- Two-panel axial: CT | PSMA PET, [18F]PSMA-1007 tracer
- PET matrix 200×200, 4.1 mm in-plane voxel size
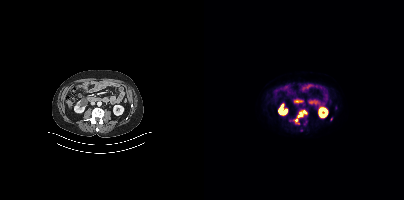
Findings: Coordinates are pixels of the whole 404×200 image, on the PET (right) panel. PSMA-avid tumor lesion bounding box (x0, y0)-(x1, y1): (298, 110)-(306, 117). Small PSMA-avid focus (2 to 4 PET voxels across) near (center x, center y): (296, 120).